Two-panel axial: CT | PSMA PET, [18F]PSMA-1007 tracer. Slice position z = -1347 mm.
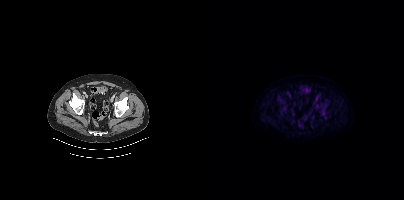
Coordinates are pixels of the whole 404×200 image, on the PET (right) panel. PSMA-avid tumor lesion bounding box (x0,y0,x1,y1): [317,102,327,115]. Small PSMA-avid foci (2 to 4 PET voxels across) near (center x, center y): (278, 97); (327, 102); (308, 132).